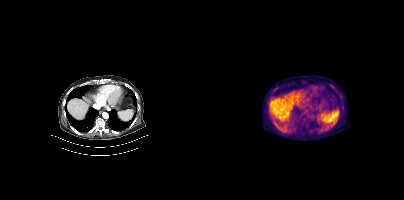
- Two-panel axial: CT | PSMA PET, 18F tracer
Findings: Negative for PSMA-avid disease on this slice.